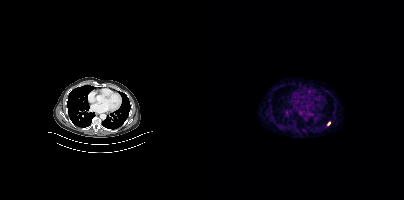
Technique: Two-panel axial: CT | PSMA PET, 68Ga tracer. PET matrix 200×200, 4.1 mm in-plane voxel size.
Findings: Coordinates are pixels of the whole 404×200 image, on the PET (right) panel. Small PSMA-avid focus (2 to 4 PET voxels across) near (center x, center y): (329, 123).